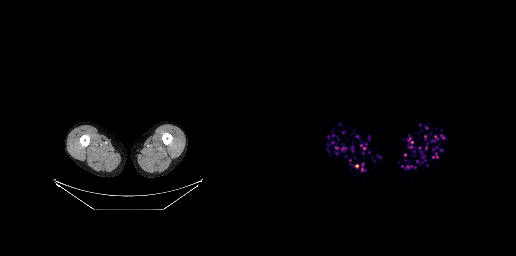
{"image_size":[516,256],"boxes_on":"pet_panel","coord_format":"x0,y0,x1,y1","psma_avid_lesions":false,"modality":"PSMA PET/CT","view":"axial","tracer":"[18F]PSMA-1007"}